- Two-panel axial: CT | PSMA PET, [68Ga]Ga-PSMA-11 tracer
- acquired on GE Discovery 690
- PET matrix 256×256, 2.7 mm in-plane voxel size
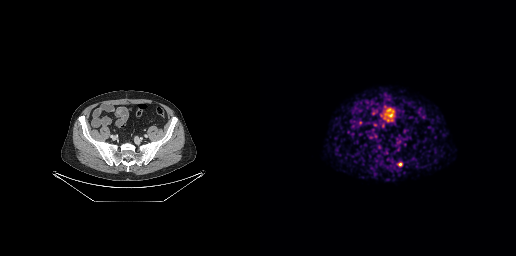
Findings: Coordinates are pixels of the whole 516×256 image, on the PET (right) panel. PSMA-avid tumor lesion bounding box (x1, y1, x2, y2): x1=398 y1=162 x2=402 y2=166.